modality: PSMA PET/CT | tracer: [18F]PSMA-1007 | view: axial
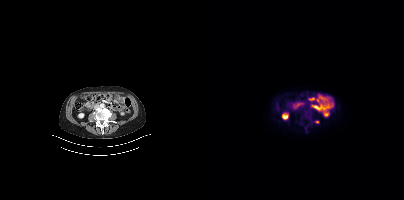
Coordinates are pixels of the whole 404×200 image, on the PET (right) panel. Small PSMA-avid focus (2 to 4 PET voxels across) near (center x, center y): (316, 122).